modality: PSMA PET/CT | tracer: 18F | view: axial
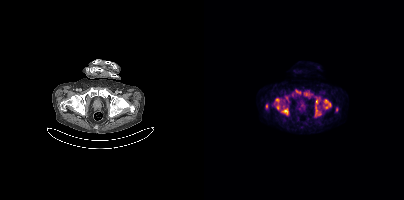
Coordinates are pixels of the whole 404×200 image, on the PET (right) panel. (showing 10 of 11 foci) PSMA-avid tumor lesion bounding boxes (x0,y0,x1,y1): [324,99,331,108], [281,108,288,114], [315,99,320,115], [285,96,289,101], [276,104,279,109], [266,104,267,108]. Small PSMA-avid foci (2 to 4 PET voxels across) near (center x, center y): (298, 91), (277, 100), (336, 109), (292, 95).